Left: CT. Right: PSMA PET, same axial level, 18F tracer. Acquired on Siemens Biograph mCT Flow 20.
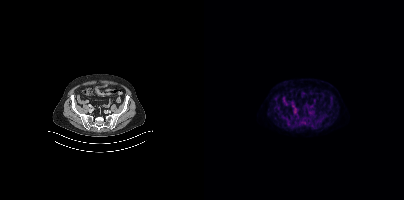
Coordinates are pixels of the whole 404×200 image, on the PET (right) panel. PSMA-avid tumor lesion bounding boxes:
| # | x0 | y0 | x1 | y1 |
|---|---|---|---|---|
| 1 | 293 | 108 | 297 | 112 |
Small PSMA-avid focus (2 to 4 PET voxels across) near (center x, center y): (292, 103).